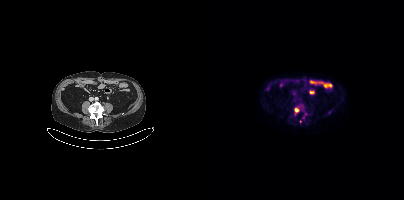
modality: PSMA PET/CT | tracer: 18F | view: axial | PET matrix: 200×200
Coordinates are pixels of the whole 404×200 image, on the PET (right) panel. (showing 2 of 3 foci) Small PSMA-avid foci (2 to 4 PET voxels across) near (center x, center y): (296, 109); (294, 114).